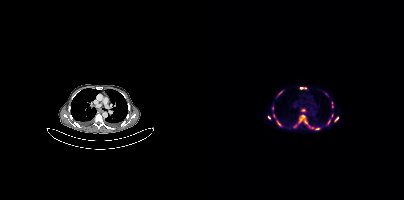
Coordinates are pixels of the whole 404×200 image, on the PET (right) panel. (showing 14 of 18 foci) PSMA-avid tumor lesion bounding boxes (x1, y1, x2, y2): x1=299 y1=115 x2=306 y2=123 | x1=307 y1=124 x2=314 y2=129 | x1=301 y1=109 x2=305 y2=111 | x1=277 y1=91 x2=282 y2=96 | x1=335 y1=117 x2=338 y2=121 | x1=332 y1=102 x2=333 y2=107. Small PSMA-avid foci (2 to 4 PET voxels across) near (center x, center y): (301, 87) | (272, 108) | (296, 124) | (273, 115) | (332, 115) | (269, 117) | (279, 124) | (317, 128).